Paired axial CT (left) and PSMA PET (right), 68Ga tracer. Slice 119 of 195. PET matrix 168×168, 4.1 mm in-plane voxel size.
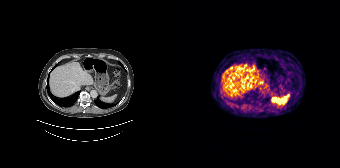
This slice has no annotated PSMA-avid lesion.